Technique: Left: CT. Right: PSMA PET, same axial level, 18F-PSMA tracer.
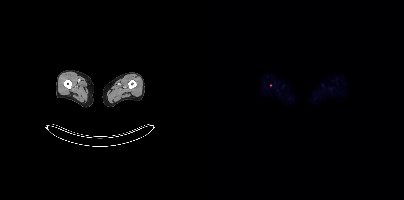
Findings: Only PSMA-avid lesion pieces thinner than 2 PET voxels on this slice (not listed).